- Paired axial CT (left) and PSMA PET (right), 18F-PSMA tracer
- acquired on Siemens Biograph mCT Flow 20
- PET matrix 200×200, 4.1 mm in-plane voxel size
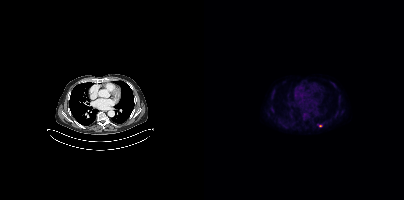
Findings: Coordinates are pixels of the whole 404×200 image, on the PET (right) panel. (showing 2 of 3 foci) Small PSMA-avid foci (2 to 4 PET voxels across) near (center x, center y): (320, 125); (334, 86).